Two-panel axial: CT | PSMA PET, 18F-PSMA tracer. Slice 172 of 448. PET matrix 200×200, 4.1 mm in-plane voxel size.
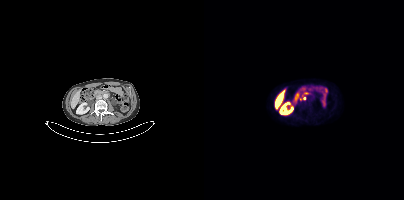
Coordinates are pixels of the whole 404×200 image, on the PET (right) panel. Small PSMA-avid focus (2 to 4 PET voxels across) near (center x, center y): (304, 98).